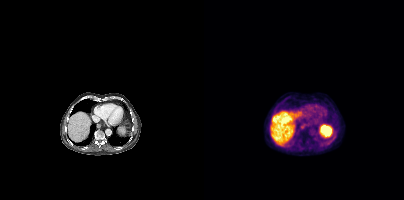
Only PSMA-avid lesion pieces thinner than 2 PET voxels on this slice (not listed).